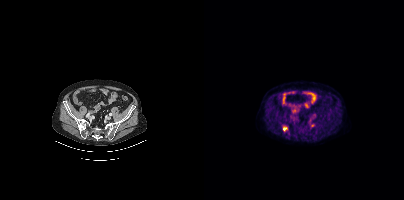
Left: CT. Right: PSMA PET, same axial level, 18F-PSMA tracer. Slice position z = -789 mm. PET matrix 200×200, 4.1 mm in-plane voxel size. Coordinates are pixels of the whole 404×200 image, on the PET (right) panel. PSMA-avid tumor lesion bounding box (x0, y0)-(x1, y1): (283, 126)-(287, 131).